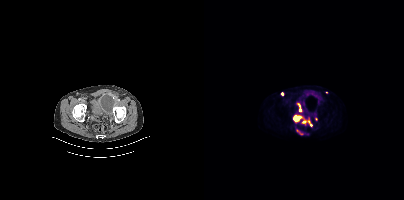
Paired axial CT (left) and PSMA PET (right), [18F]PSMA-1007 tracer.
Coordinates are pixels of the whole 404×200 image, on the PET (right) panel. PSMA-avid tumor lesion bounding boxes (partial; 2 more foci not listed):
| # | x0 | y0 | x1 | y1 |
|---|---|---|---|---|
| 1 | 293 | 115 | 301 | 121 |
| 2 | 297 | 103 | 301 | 111 |
| 3 | 308 | 121 | 312 | 126 |
| 4 | 302 | 121 | 306 | 123 |
Small PSMA-avid focus (2 to 4 PET voxels across) near (center x, center y): (282, 94).